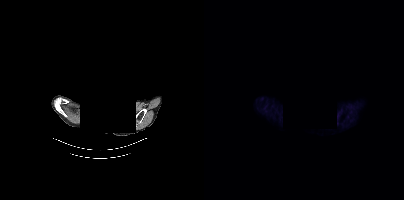
- Two-panel axial: CT | PSMA PET, [18F]PSMA-1007 tracer
- acquired on Siemens Biograph mCT Flow 20
- slice 365 of 411
- PET matrix 200×200, 4.1 mm in-plane voxel size
- the head region is masked for de-identification
Findings: No PSMA-avid tumor lesions on this slice.